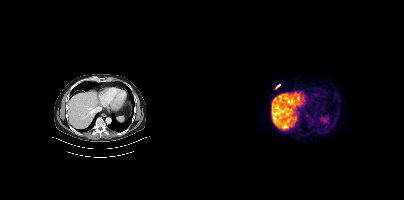
Findings: Coordinates are pixels of the whole 404×200 image, on the PET (right) panel. PSMA-avid tumor lesion bounding box (x0, y0)-(x1, y1): (276, 84)-(280, 88).
- Two-panel axial: CT | PSMA PET, 68Ga tracer
- acquired on Siemens Biograph mCT Flow 20
- slice position z = -1120 mm